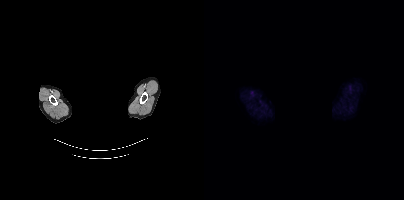
Face de-identified by blanking a block of the head.
No tumor lesions annotated on this slice.